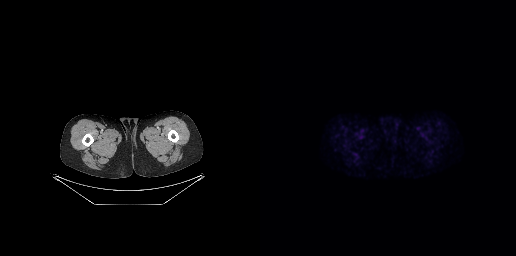
No PSMA-avid tumor lesions on this slice.